- Left: CT. Right: PSMA PET, same axial level, [18F]PSMA-1007 tracer
- slice 270 of 395
- PET matrix 200×200, 4.1 mm in-plane voxel size
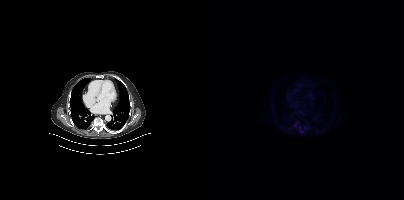
Findings: Coordinates are pixels of the whole 404×200 image, on the PET (right) panel. (showing 3 of 5 foci) PSMA-avid tumor lesion bounding boxes (x1, y1, x2, y2): x1=299 y1=129 x2=303 y2=133 | x1=295 y1=121 x2=298 y2=126. Small PSMA-avid focus (2 to 4 PET voxels across) near (center x, center y): (304, 127).